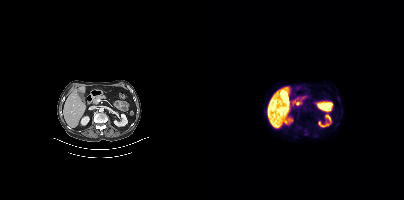
{"image_size":[404,200],"boxes_on":"pet_panel","coord_format":"x0,y0,x1,y1","psma_avid_lesions":false,"modality":"PSMA PET/CT","view":"axial","tracer":"18F"}